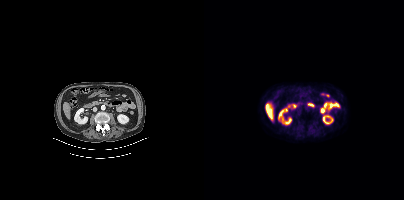
No tumor lesions annotated on this slice.